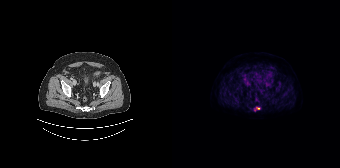
Technique: Two-panel axial: CT | PSMA PET, [18F]PSMA-1007 tracer. PET matrix 168×168, 4.1 mm in-plane voxel size.
Findings: Only PSMA-avid lesion pieces thinner than 2 PET voxels on this slice (not listed).